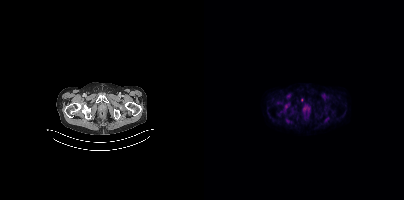
Left: CT. Right: PSMA PET, same axial level, 18F-PSMA tracer. Acquired on Siemens Biograph mCT Flow 20. Coordinates are pixels of the whole 404×200 image, on the PET (right) panel. Small PSMA-avid focus (2 to 4 PET voxels across) near (center x, center y): (301, 100).